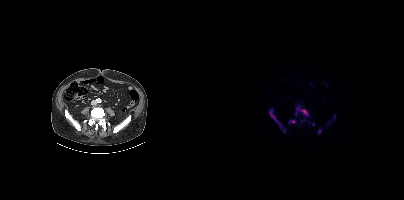
{"image_size":[404,200],"boxes_on":"pet_panel","coord_format":"x0,y0,x1,y1","partial":true,"lesion_bboxes":[[295,106,308,116],[269,111,282,129],[289,120,295,123]],"small_foci_centers":[[319,131],[313,124],[284,131],[334,116]],"modality":"PSMA PET/CT","view":"axial","tracer":"18F"}